Two-panel axial: CT | PSMA PET, 18F tracer. Acquired on GE Discovery 690. PET matrix 256×256, 2.7 mm in-plane voxel size.
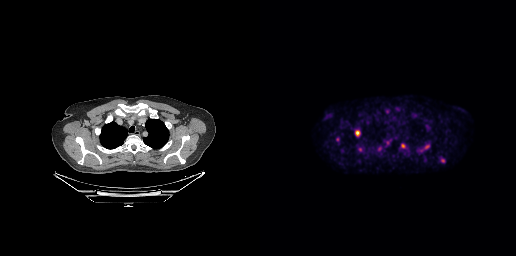
Coordinates are pixels of the whole 516×256 image, on the PET (right) panel. PSMA-avid tumor lesion bounding boxes (x1, y1, x2, y2): x1=355 y1=130 x2=360 y2=136; x1=401 y1=143 x2=405 y2=148; x1=425 y1=145 x2=429 y2=148. Small PSMA-avid foci (2 to 4 PET voxels across) near (center x, center y): (442, 160); (360, 149); (337, 139).